Left: CT. Right: PSMA PET, same axial level, [18F]PSMA-1007 tracer. Acquired on Siemens Biograph mCT Flow 20. PET matrix 200×200, 4.1 mm in-plane voxel size.
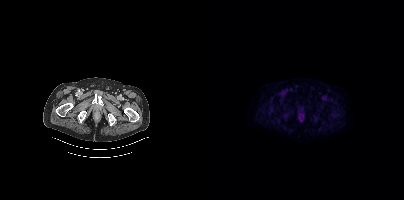
Negative for PSMA-avid disease on this slice.